Paired axial CT (left) and PSMA PET (right), 18F tracer. Acquired on Siemens Biograph mCT Flow 20. PET matrix 200×200, 4.1 mm in-plane voxel size.
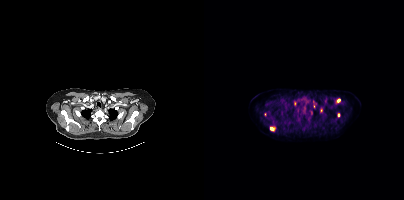
Coordinates are pixels of the whole 404×200 image, on the PET (right) panel. (showing 8 of 9 foci) PSMA-avid tumor lesion bounding box (x0,y0,x1,y1): [270,127,274,130]. Small PSMA-avid foci (2 to 4 PET voxels across) near (center x, center y): (321, 110), (338, 100), (295, 103), (338, 115), (313, 106), (311, 114), (289, 122).